Two-panel axial: CT | PSMA PET, 18F-PSMA tracer. PET matrix 200×200, 4.1 mm in-plane voxel size.
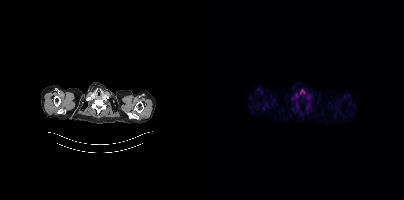
Negative for PSMA-avid disease on this slice.